- Paired axial CT (left) and PSMA PET (right), [18F]PSMA-1007 tracer
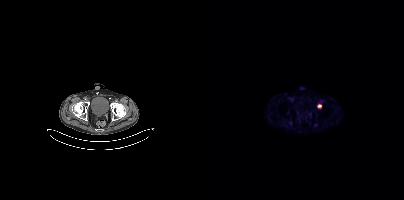
Findings: Coordinates are pixels of the whole 404×200 image, on the PET (right) panel. PSMA-avid tumor lesion bounding box (x1, y1, x2, y2): x1=317 y1=104 x2=321 y2=108.